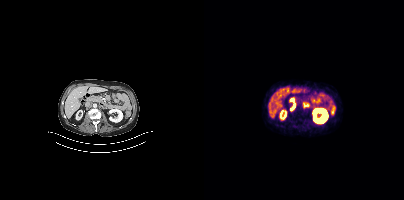
Paired axial CT (left) and PSMA PET (right), [68Ga]Ga-PSMA-11 tracer. Acquired on Siemens Biograph mCT Flow 20. Slice position z = -1222 mm.
Coordinates are pixels of the whole 404×200 image, on the PET (right) panel. PSMA-avid tumor lesion bounding boxes:
| # | x0 | y0 | x1 | y1 |
|---|---|---|---|---|
| 1 | 290 | 103 | 295 | 110 |
Small PSMA-avid focus (2 to 4 PET voxels across) near (center x, center y): (305, 105).